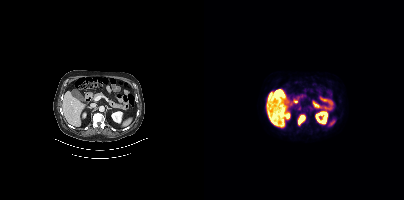
{"modality":"PSMA PET/CT","view":"axial","tracer":"18F-PSMA","image_size":[404,200],"boxes_on":"pet_panel","coord_format":"x0,y0,x1,y1","lesion_bboxes":[[298,115,305,125]]}